Two-panel axial: CT | PSMA PET, [18F]PSMA-1007 tracer. PET matrix 200×200, 4.1 mm in-plane voxel size.
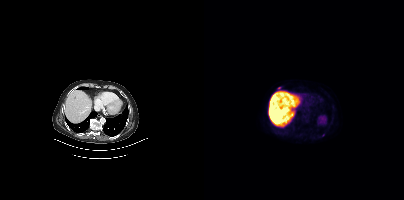
Coordinates are pixels of the whole 404×200 image, on the PET (right) panel. Small PSMA-avid foci (2 to 4 PET voxels across) near (center x, center y): (279, 88) | (323, 134).